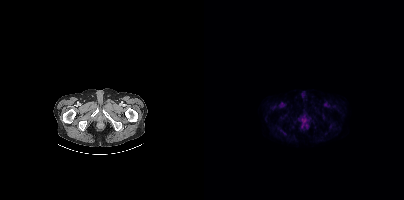
Findings: This slice has no annotated PSMA-avid lesion.
Technique: Left: CT. Right: PSMA PET, same axial level, 18F tracer.